Technique: Two-panel axial: CT | PSMA PET, [18F]PSMA-1007 tracer. acquired on Siemens Biograph mCT Flow 20. slice 193 of 401. PET matrix 200×200, 4.1 mm in-plane voxel size.
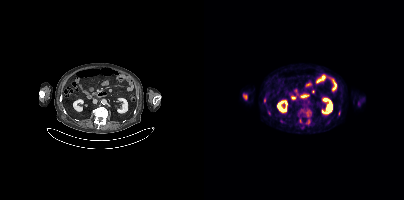
Findings: Coordinates are pixels of the whole 404×200 image, on the PET (right) panel. (showing 3 of 6 foci) PSMA-avid tumor lesion bounding box (x0,y0,x1,y1): [264,98,265,102]. Small PSMA-avid foci (2 to 4 PET voxels across) near (center x, center y): (281, 121), (308, 122).